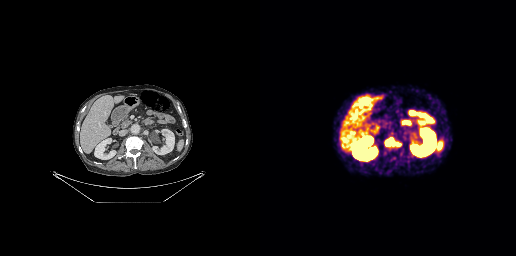
Technique: Two-panel axial: CT | PSMA PET, 68Ga-PSMA tracer. slice 120 of 263.
Findings: Coordinates are pixels of the whole 516×256 image, on the PET (right) panel. (showing 2 of 3 foci) PSMA-avid tumor lesion bounding box (x1, y1, x2, y2): x1=385 y1=139 x2=392 y2=145. Small PSMA-avid focus (2 to 4 PET voxels across) near (center x, center y): (398, 144).